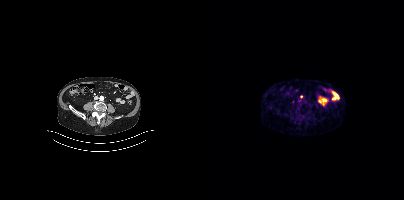
{"modality":"PSMA PET/CT","view":"axial","tracer":"[68Ga]Ga-PSMA-11","image_size":[404,200],"boxes_on":"pet_panel","coord_format":"x0,y0,x1,y1","lesion_bboxes":[],"small_foci_centers":[[301,96]]}